modality: PSMA PET/CT | tracer: 18F-PSMA | view: axial | PET matrix: 256×256
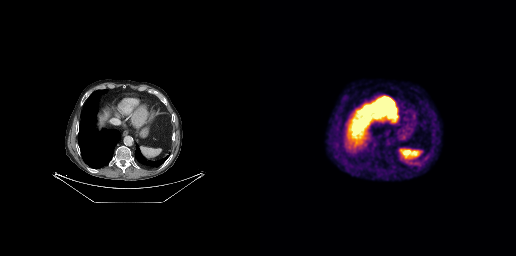
No PSMA-avid tumor lesions on this slice.